Two-panel axial: CT | PSMA PET, 68Ga tracer. Slice position z = -1010 mm. PET matrix 256×256, 2.7 mm in-plane voxel size.
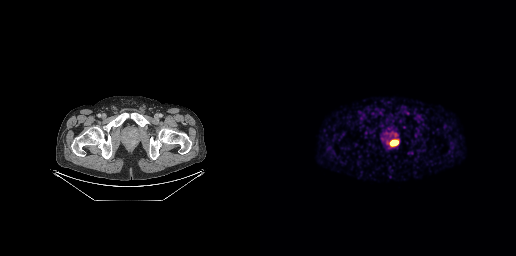
Coordinates are pixels of the whole 516×256 image, on the PET (right) panel. PSMA-avid tumor lesion bounding box (x0,y0,x1,y1): [390,140,398,145].